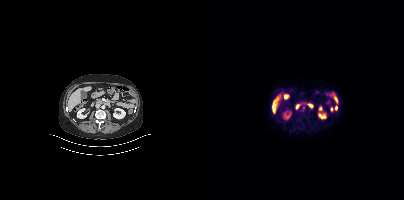
Paired axial CT (left) and PSMA PET (right), 18F-PSMA tracer. Acquired on Siemens Biograph mCT Flow 20. Slice position z = -710 mm. PET matrix 200×200, 4.1 mm in-plane voxel size. Only PSMA-avid lesion pieces thinner than 2 PET voxels on this slice (not listed).